Technique: Left: CT. Right: PSMA PET, same axial level, 18F-PSMA tracer.
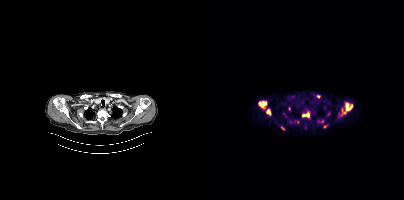
Findings: Coordinates are pixels of the whole 404×200 image, on the PET (right) panel. (showing 12 of 15 foci) PSMA-avid tumor lesion bounding boxes (x0, y0)-(x1, y1): (341, 103)-(352, 116) | (258, 101)-(266, 108) | (302, 113)-(309, 117) | (266, 109)-(270, 115) | (281, 126)-(284, 130) | (323, 125)-(327, 127). Small PSMA-avid foci (2 to 4 PET voxels across) near (center x, center y): (289, 108) | (322, 121) | (318, 96) | (290, 122) | (297, 122) | (294, 121).